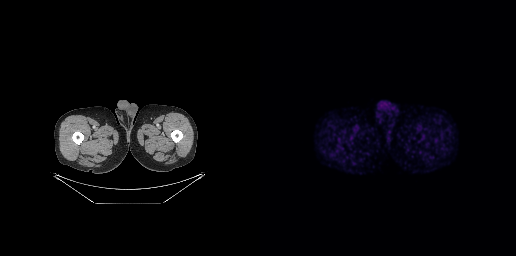
No PSMA-avid tumor lesions on this slice. Paired axial CT (left) and PSMA PET (right), [18F]PSMA-1007 tracer. PET matrix 256×256, 2.7 mm in-plane voxel size.